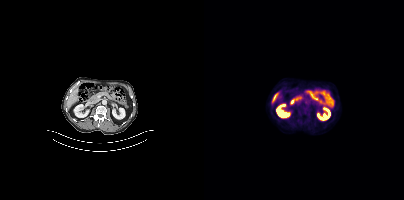
No PSMA-avid tumor lesions on this slice. Paired axial CT (left) and PSMA PET (right), 18F-PSMA tracer. Acquired on Siemens Biograph mCT Flow 20. PET matrix 200×200, 4.1 mm in-plane voxel size.